Left: CT. Right: PSMA PET, same axial level, 68Ga tracer. PET matrix 168×168, 4.1 mm in-plane voxel size.
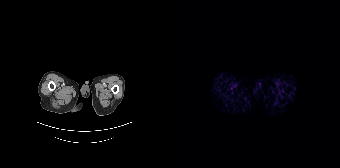
Negative for PSMA-avid disease on this slice.